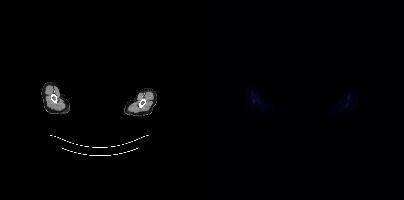
de-identification: privacy mask over head | modality: PSMA PET/CT | tracer: [18F]PSMA-1007 | view: axial
No PSMA-avid tumor lesions on this slice.